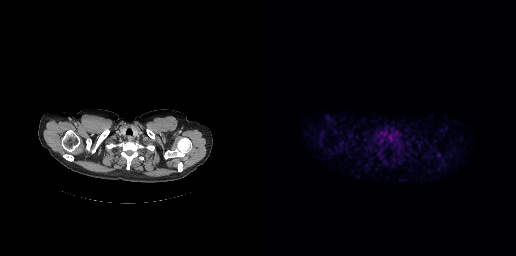
Findings: Only PSMA-avid lesion pieces thinner than 2 PET voxels on this slice (not listed).
Technique: Paired axial CT (left) and PSMA PET (right), [18F]PSMA-1007 tracer. acquired on GE Discovery 690.